Technique: Left: CT. Right: PSMA PET, same axial level, 18F tracer. acquired on Siemens Biograph mCT Flow 20. slice 321 of 344. PET matrix 200×200, 4.1 mm in-plane voxel size.
Note: Head region blanked for anonymization (face removed).
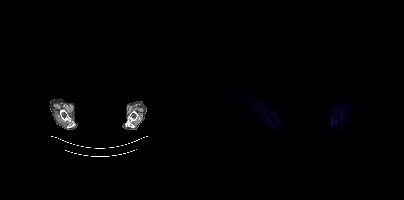
Findings: This slice has no annotated PSMA-avid lesion.